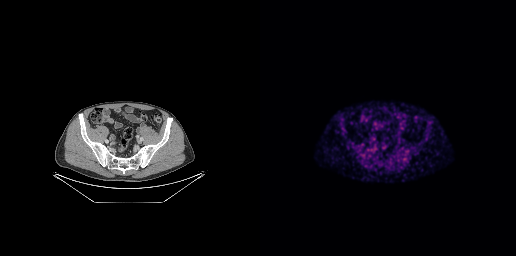
Findings: Coordinates are pixels of the whole 516×256 image, on the PET (right) panel. PSMA-avid tumor lesion bounding box (x1, y1, x2, y2): x1=373 y1=144 x2=376 y2=149.
- Paired axial CT (left) and PSMA PET (right), [18F]PSMA-1007 tracer
- acquired on GE Discovery 690
- slice 93 of 299
- PET matrix 256×256, 2.7 mm in-plane voxel size